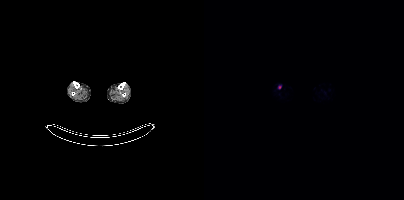
Coordinates are pixels of the whole 404×200 image, on the PET (right) panel. Small PSMA-avid focus (2 to 4 PET voxels across) near (center x, center y): (279, 87).